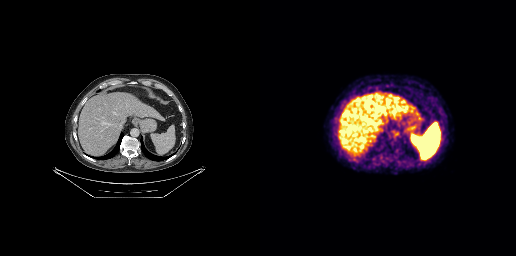
Negative for PSMA-avid disease on this slice.